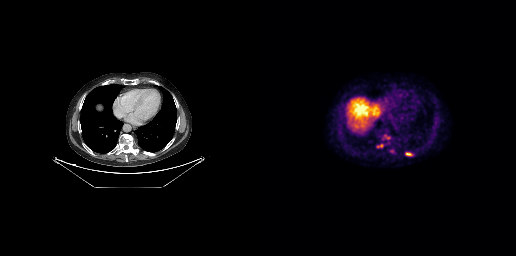
Findings: Coordinates are pixels of the whole 516×256 image, on the PET (right) panel. PSMA-avid tumor lesion bounding boxes (x1, y1, x2, y2): x1=382 y1=134 x2=389 y2=139 / x1=377 y1=144 x2=383 y2=148 / x1=406 y1=152 x2=412 y2=155.
Technique: Paired axial CT (left) and PSMA PET (right), 18F-PSMA tracer. slice 178 of 263.